Technique: Two-panel axial: CT | PSMA PET, 18F tracer. acquired on Siemens Biograph mCT Flow 20. PET matrix 200×200, 4.1 mm in-plane voxel size.
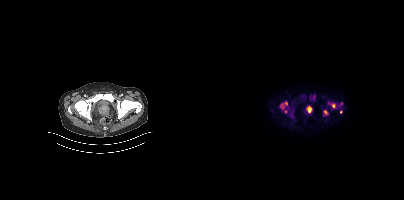
Findings: Coordinates are pixels of the whole 404×200 image, on the PET (right) panel. (showing 5 of 6 foci) PSMA-avid tumor lesion bounding boxes (x0,y0,x1,y1): [279,102,287,113] [307,106,311,112] [331,103,335,107] [324,110,327,114]. Small PSMA-avid focus (2 to 4 PET voxels across) near (center x, center y): (340, 112).